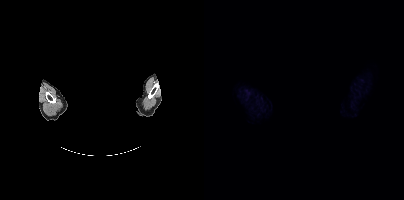
Two-panel axial: CT | PSMA PET, [18F]PSMA-1007 tracer. A rectangle over the head was blacked out to remove identifiable facial features. No PSMA-avid tumor lesions on this slice.